modality: PSMA PET/CT | tracer: 18F | view: axial | PET matrix: 200×200
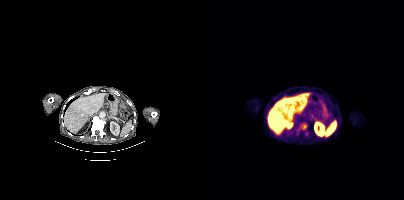
Coordinates are pixels of the whole 404×200 image, on the PET (right) panel. PSMA-avid tumor lesion bounding boxes (x0, y0)-(x1, y1): (299, 123)-(307, 129) / (304, 132)-(308, 136).